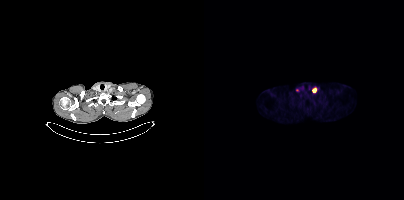
Left: CT. Right: PSMA PET, same axial level, [18F]PSMA-1007 tracer. Slice position z = 110 mm. PET matrix 200×200, 4.1 mm in-plane voxel size.
Coordinates are pixels of the whole 404×200 image, on the PET (right) panel. PSMA-avid tumor lesion bounding boxes (partial; 1 more focus not listed):
| # | x0 | y0 | x1 | y1 |
|---|---|---|---|---|
| 1 | 313 | 88 | 316 | 92 |